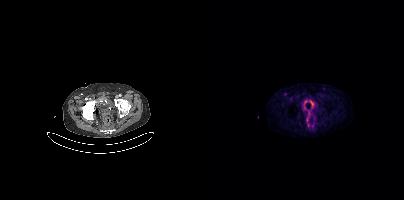
Coordinates are pixels of the whole 404×200 image, on the PET (right) panel. (showing 1 of 3 foci) Small PSMA-avid focus (2 to 4 PET voxels across) near (center x, center y): (306, 120). Left: CT. Right: PSMA PET, same axial level, 18F tracer.